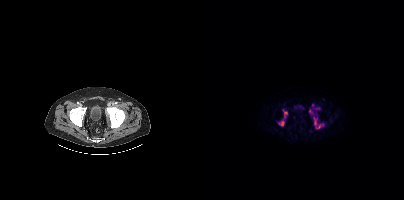
Coordinates are pixels of the whole 404×200 image, on the PET (right) panel. (showing 5 of 6 foci) PSMA-avid tumor lesion bounding boxes (x1, y1, x2, y2): x1=314 y1=117 x2=323 y2=128 | x1=284 y1=109 x2=288 y2=117 | x1=279 y1=121 x2=284 y2=125 | x1=309 y1=109 x2=313 y2=114 | x1=314 y1=107 x2=318 y2=109.